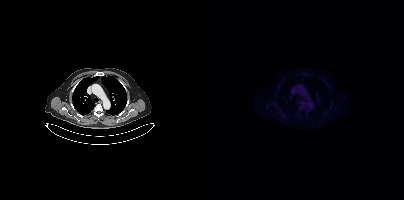
{"modality":"PSMA PET/CT","view":"axial","tracer":"18F-PSMA","image_size":[404,200],"boxes_on":"pet_panel","coord_format":"x0,y0,x1,y1","psma_avid_lesions":false}